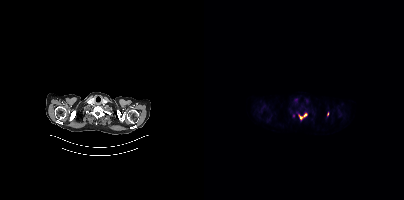
modality: PSMA PET/CT | tracer: [18F]PSMA-1007 | view: axial | PET matrix: 200×200
Coordinates are pixels of the whole 404×200 image, on the PET (right) panel. PSMA-avid tumor lesion bounding box (x0,y0,x1,y1): [299,113,306,119]. Small PSMA-avid focus (2 to 4 PET voxels across) near (center x, center y): (327, 114).